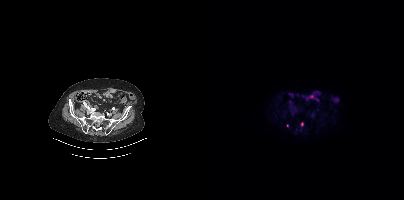
Coordinates are pixels of the whole 404×200 image, on the PET (right) panel. PSMA-avid tumor lesion bounding box (x0,y0,x1,y1): [300,122,303,126]. Small PSMA-avid focus (2 to 4 PET voxels across) near (center x, center y): (287, 125). Left: CT. Right: PSMA PET, same axial level, [18F]PSMA-1007 tracer. Slice 104 of 377.